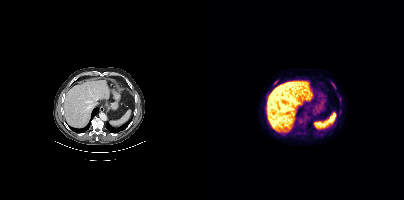
Coordinates are pixels of the whole 404×200 image, on the PET (right) panel. PSMA-avid tumor lesion bounding box (x0,y0,x1,y1): [331,82,335,87]. Small PSMA-avid foci (2 to 4 PET voxels across) near (center x, center y): (340, 110); (275, 82).